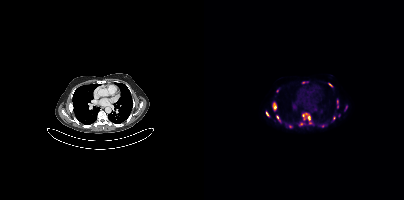
Coordinates are pixels of the whole 404×200 image, on the PET (right) panel. (showing 14 of 15 foci) PSMA-avid tumor lesion bounding boxes (x0,y0,x1,y1): [302,113,310,120]; [273,103,276,109]; [299,122,303,125]; [337,100,338,106]; [277,116,280,121]; [345,106,347,110]. Small PSMA-avid foci (2 to 4 PET voxels across) near (center x, center y): (267, 113); (334, 118); (303, 82); (290, 126); (277, 90); (330, 84); (310, 122); (322, 125).